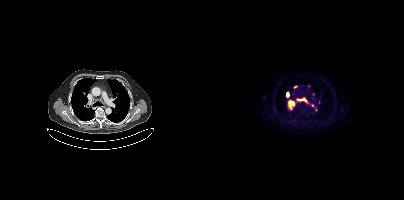
Paired axial CT (left) and PSMA PET (right), 18F-PSMA tracer. Slice position z = -457 mm.
Coordinates are pixels of the whole 404×200 image, on the PET (right) panel. PSMA-avid tumor lesion bounding boxes:
| # | x0 | y0 | x1 | y1 |
|---|---|---|---|---|
| 1 | 300 | 98 | 306 | 101 |
Small PSMA-avid focus (2 to 4 PET voxels across) near (center x, center y): (297, 99).